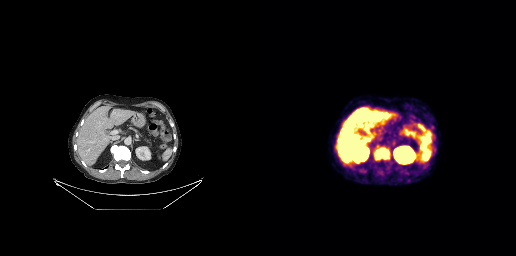
modality: PSMA PET/CT | tracer: 18F | view: axial | PET matrix: 256×256
Coordinates are pixels of the whole 516×256 image, on the PET (right) panel. PSMA-avid tumor lesion bounding box (x0,y0,x1,y1): [374,148,389,159].